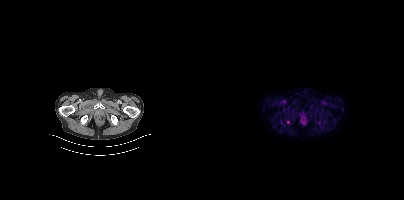
- Paired axial CT (left) and PSMA PET (right), [18F]PSMA-1007 tracer
- acquired on Siemens Biograph mCT Flow 20
Findings: Coordinates are pixels of the whole 404×200 image, on the PET (right) panel. (showing 1 of 2 foci) Small PSMA-avid focus (2 to 4 PET voxels across) near (center x, center y): (319, 122).